Paired axial CT (left) and PSMA PET (right), [18F]PSMA-1007 tracer. Acquired on GE Discovery 690. PET matrix 256×256, 2.7 mm in-plane voxel size.
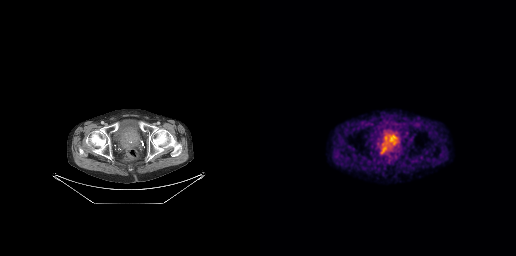
Coordinates are pixels of the whole 516×256 image, on the PET (right) panel. PSMA-avid tumor lesion bounding boxes:
| # | x0 | y0 | x1 | y1 |
|---|---|---|---|---|
| 1 | 390 | 136 | 396 | 141 |
Small PSMA-avid focus (2 to 4 PET voxels across) near (center x, center y): (385, 138).